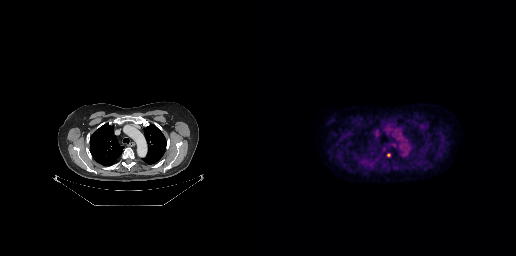
Paired axial CT (left) and PSMA PET (right), 18F tracer. Slice position z = -165 mm. Coordinates are pixels of the whole 516×256 image, on the PET (right) panel. Small PSMA-avid focus (2 to 4 PET voxels across) near (center x, center y): (388, 154).